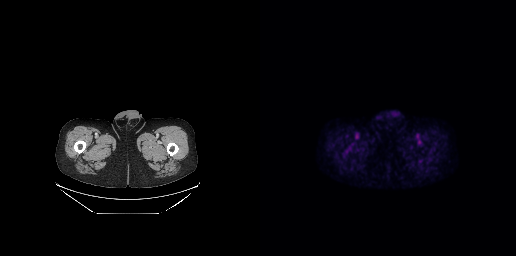
- Two-panel axial: CT | PSMA PET, 18F-PSMA tracer
- slice position z = -801 mm
- PET matrix 256×256, 2.7 mm in-plane voxel size
Findings: This slice has no annotated PSMA-avid lesion.